Two-panel axial: CT | PSMA PET, [18F]PSMA-1007 tracer. Acquired on Siemens Biograph mCT Flow 20. Slice position z = -396 mm. PET matrix 200×200, 4.1 mm in-plane voxel size.
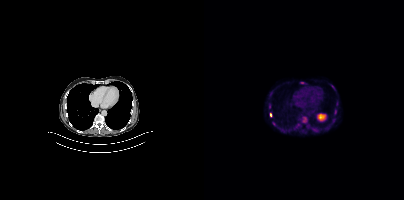
Coordinates are pixels of the whole 404×200 image, on the PET (right) panel. (showing 6 of 7 foci) PSMA-avid tumor lesion bounding boxes (x0, y0)-(x1, y1): (302, 116)-(307, 122) | (300, 82)-(304, 83) | (334, 110)-(336, 114). Small PSMA-avid foci (2 to 4 PET voxels across) near (center x, center y): (270, 114) | (269, 105) | (270, 93).